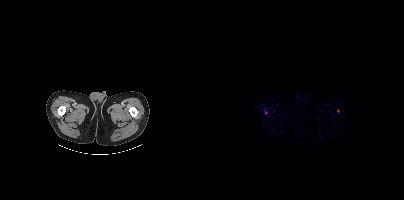
Coordinates are pixels of the whole 404×200 image, on the PET (right) panel. (showing 2 of 3 foci) Small PSMA-avid foci (2 to 4 PET voxels across) near (center x, center y): (266, 112); (337, 111). Left: CT. Right: PSMA PET, same axial level, 18F-PSMA tracer. Slice position z = -1114 mm.